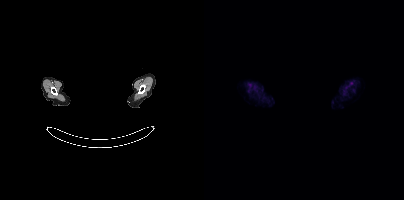
Findings: No PSMA-avid tumor lesions on this slice.
Technique: Two-panel axial: CT | PSMA PET, 18F-PSMA tracer. slice position z = -1018 mm.
Note: Privacy masking over the head, with the pixels inside a rectangle set to black.